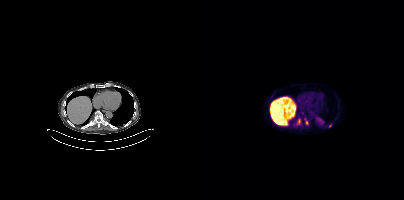
Coordinates are pixels of the whole 404×200 image, on the PET (right) panel. PSMA-avid tumor lesion bounding boxes (x0, y0)-(x1, y1): (293, 119)-(302, 126); (304, 119)-(308, 125). Small PSMA-avid focus (2 to 4 PET voxels across) near (center x, center y): (330, 125).
modality: PSMA PET/CT | tracer: [18F]PSMA-1007 | view: axial